- privacy masking over the head, with the pixels inside a rectangle set to black
- Paired axial CT (left) and PSMA PET (right), 68Ga tracer
- PET matrix 168×168, 4.1 mm in-plane voxel size
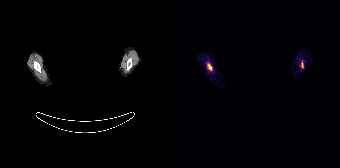
Findings: Coordinates are pixels of the whole 340×168 image, on the PET (right) panel. PSMA-avid tumor lesion bounding boxes (x0, y0)-(x1, y1): (207, 63)-(212, 70) | (301, 61)-(303, 67).